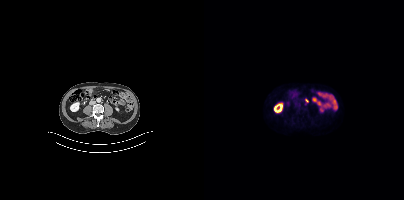
{"modality":"PSMA PET/CT","view":"axial","tracer":"18F-PSMA","image_size":[404,200],"boxes_on":"pet_panel","coord_format":"x0,y0,x1,y1","partial":true,"lesion_bboxes":[],"small_foci_centers":[[306,100]]}